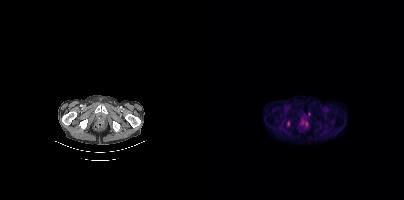
Coordinates are pixels of the whole 404×200 image, on the PET (right) panel. (showing 1 of 2 foci) PSMA-avid tumor lesion bounding box (x0, y0)-(x1, y1): (287, 121)-(289, 126).